modality: PSMA PET/CT | tracer: [18F]PSMA-1007 | view: axial
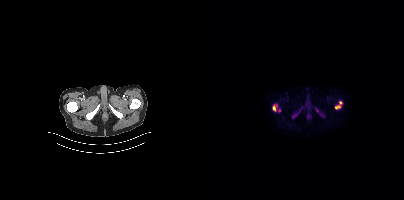
Coordinates are pixels of the whole 404×200 image, on the PET (right) panel. PSMA-avid tumor lesion bounding boxes (x1, y1, x2, y2): x1=335 y1=101 x2=342 y2=109 | x1=292 y1=114 x2=295 y2=118 | x1=272 y1=106 x2=276 y2=111 | x1=316 y1=108 x2=318 y2=112. Small PSMA-avid foci (2 to 4 PET voxels across) near (center x, center y): (276, 104) | (279, 110).